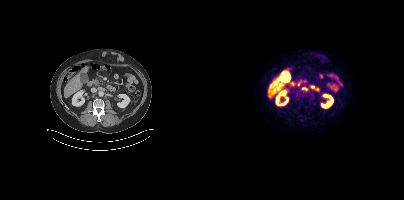
Coordinates are pixels of the whole 404×200 image, on the PET (right) panel. (showing 1 of 3 foci) Small PSMA-avid focus (2 to 4 PET voxels across) near (center x, center y): (297, 95).